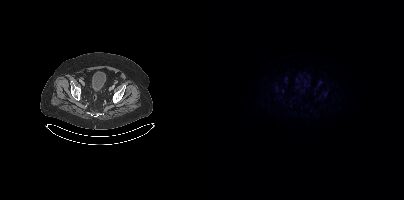
{"modality":"PSMA PET/CT","view":"axial","tracer":"18F-PSMA","image_size":[404,200],"boxes_on":"pet_panel","coord_format":"x0,y0,x1,y1","lesion_bboxes":[],"small_foci_centers":[[325,94]]}